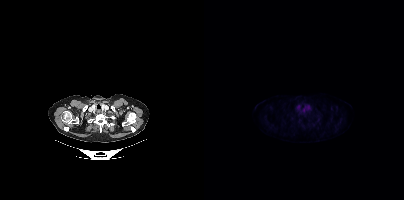
modality: PSMA PET/CT | tracer: 18F-PSMA | view: axial
This slice has no annotated PSMA-avid lesion.